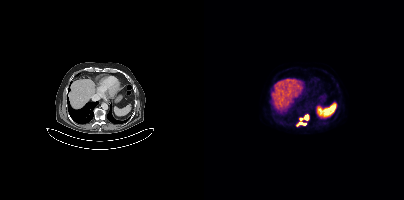
Paired axial CT (left) and PSMA PET (right), 18F tracer. Acquired on Siemens Biograph mCT Flow 20. Coordinates are pixels of the whole 404×200 image, on the PET (right) panel. PSMA-avid tumor lesion bounding boxes (x1, y1, x2, y2): x1=304 y1=115 x2=308 y2=119 / x1=299 y1=122 x2=305 y2=124. Small PSMA-avid focus (2 to 4 PET voxels across) near (center x, center y): (301, 118).